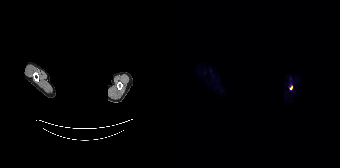
deidentification: head region blacked out before release | modality: PSMA PET/CT | tracer: 18F-PSMA | view: axial | PET matrix: 168×168
Coordinates are pixels of the whole 340×168 image, on the PET (right) panel. Small PSMA-avid focus (2 to 4 PET voxels across) near (center x, center y): (291, 87).